Paired axial CT (left) and PSMA PET (right), [18F]PSMA-1007 tracer. Slice position z = -978 mm.
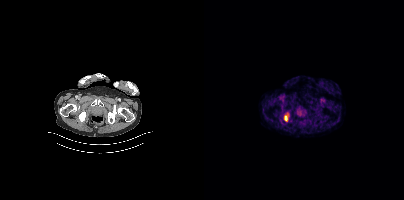
Coordinates are pixels of the whole 404×200 image, on the PET (right) panel. PSMA-avid tumor lesion bounding box (x1, y1, x2, y2): x1=284 y1=115 x2=287 y2=121.